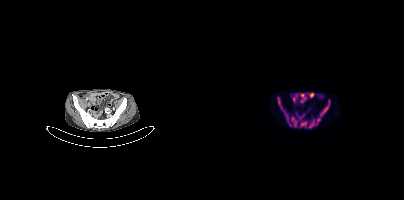
Coordinates are pixels of the whole 404×200 image, on the PET (right) panel. PSMA-avid tumor lesion bounding boxes (x1, y1, x2, y2): x1=278 y1=97 x2=291 y2=126 / x1=321 y1=99 x2=330 y2=114 / x1=291 y1=116 x2=297 y2=127 / x1=309 y1=119 x2=314 y2=127 / x1=301 y1=121 x2=306 y2=126 / x1=316 y1=118 x2=320 y2=125.